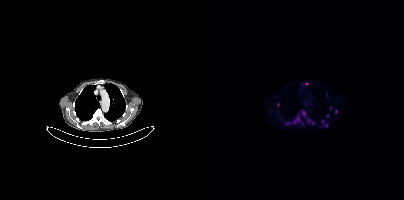
Coordinates are pixels of the whole 404×200 image, on the PET (right) panel. (showing 9 of 13 foci) Small PSMA-avid foci (2 to 4 PET voxels across) near (center x, center y): (304, 113); (326, 125); (298, 119); (322, 121); (335, 111); (327, 116); (306, 83); (294, 121); (313, 122).